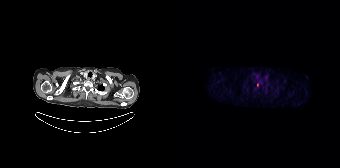
Paired axial CT (left) and PSMA PET (right), 18F tracer. Acquired on Siemens Biograph 64-4R TruePoint. PET matrix 168×168, 4.1 mm in-plane voxel size. Coordinates are pixels of the whole 340×168 image, on the PET (right) panel. PSMA-avid tumor lesion bounding box (x1, y1, x2, y2): x1=257 y1=82 x2=259 y2=86.